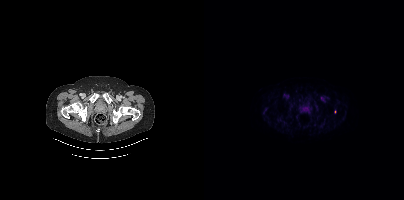
Coordinates are pixels of the whole 404×200 image, on the PET (right) panel. Small PSMA-avid focus (2 to 4 PET voxels across) near (center x, center y): (335, 111).